- Paired axial CT (left) and PSMA PET (right), 18F-PSMA tracer
- acquired on Siemens Biograph mCT Flow 20
- slice position z = -644 mm
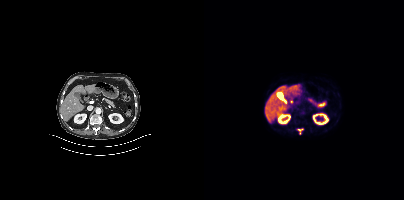
Findings: Coordinates are pixels of the whole 404×200 image, on the PET (right) panel. PSMA-avid tumor lesion bounding box (x1, y1, x2, y2): x1=298 y1=129 x2=303 y2=134.